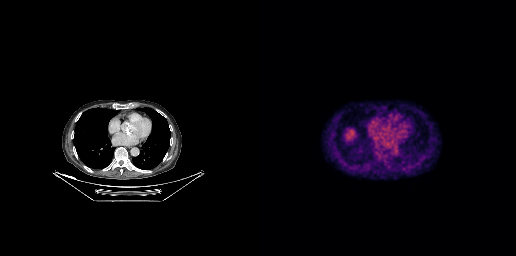
Findings: No PSMA-avid tumor lesions on this slice.
- Two-panel axial: CT | PSMA PET, [18F]PSMA-1007 tracer
- acquired on GE Discovery 690
- slice position z = -288 mm